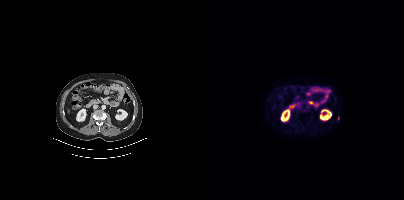
Findings: Coordinates are pixels of the whole 404×200 image, on the PET (right) panel. Small PSMA-avid focus (2 to 4 PET voxels across) near (center x, center y): (338, 118).
- Paired axial CT (left) and PSMA PET (right), [18F]PSMA-1007 tracer
- slice position z = -1288 mm
- PET matrix 200×200, 4.1 mm in-plane voxel size